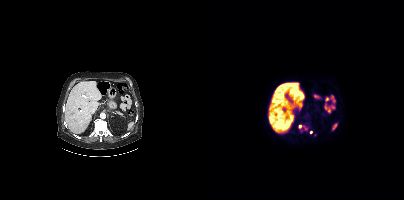
Coordinates are pixels of the whole 404×200 image, on the PET (right) panel. PSMA-avid tumor lesion bounding boxes:
| # | x0 | y0 | x1 | y1 |
|---|---|---|---|---|
| 1 | 299 | 124 | 307 | 130 |
Small PSMA-avid foci (2 to 4 PET voxels across) near (center x, center y): (311, 132); (301, 130).
Two-panel axial: CT | PSMA PET, 18F tracer. Acquired on Siemens Biograph mCT Flow 20.